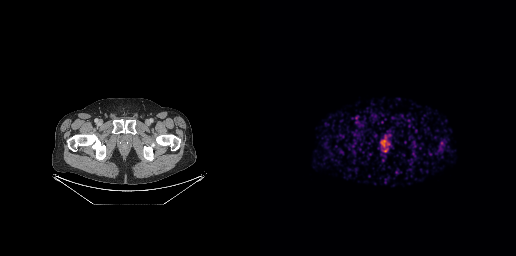
Coordinates are pixels of the whole 516×256 image, on the PET (right) panel. PSMA-avid tumor lesion bounding box (x0, y0)-(x1, y1): (381, 141)-(385, 146).